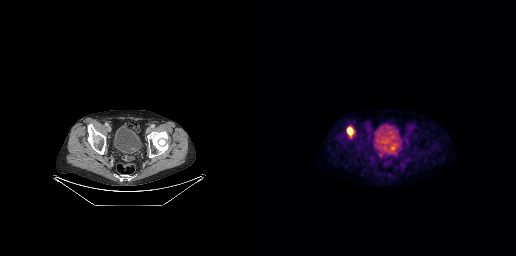
Left: CT. Right: PSMA PET, same axial level, 18F-PSMA tracer. Acquired on GE Discovery 690. Coordinates are pixels of the whole 516×256 image, on the PET (right) panel. PSMA-avid tumor lesion bounding box (x0, y0)-(x1, y1): (348, 129)-(351, 133).